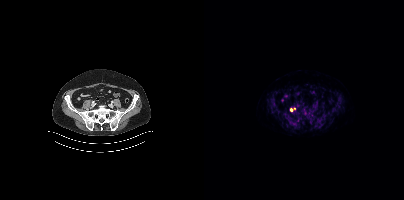
Coordinates are pixels of the whole 404×200 image, on the PET (right) panel. PSMA-avid tumor lesion bounding box (x0,y0,x1,y1): [290,108,295,111].